- Two-panel axial: CT | PSMA PET, [68Ga]Ga-PSMA-11 tracer
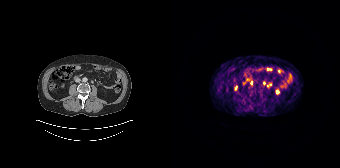
Findings: Coordinates are pixels of the whole 340×168 image, on the PET (right) panel. (showing 1 of 2 foci) Small PSMA-avid focus (2 to 4 PET voxels across) near (center x, center y): (251, 83).